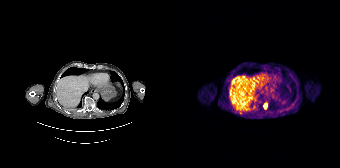
Coordinates are pixels of the whole 340×168 image, on the PET (right) panel. PSMA-avid tumor lesion bounding box (x0, y0)-(x1, y1): (264, 103)-(267, 108). Small PSMA-avid focus (2 to 4 PET voxels across) near (center x, center y): (240, 112). Paired axial CT (left) and PSMA PET (right), [68Ga]Ga-PSMA-11 tracer. Acquired on Siemens Biograph 64-4R TruePoint. PET matrix 168×168, 4.1 mm in-plane voxel size.